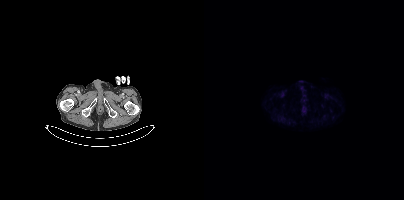
Findings: No PSMA-avid tumor lesions on this slice.
Technique: Two-panel axial: CT | PSMA PET, 18F-PSMA tracer. slice 47 of 409. PET matrix 200×200, 4.1 mm in-plane voxel size.